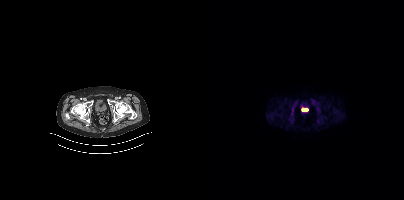
{"modality":"PSMA PET/CT","view":"axial","tracer":"18F","image_size":[404,200],"boxes_on":"pet_panel","coord_format":"x0,y0,x1,y1","lesion_bboxes":[[302,109,307,110]]}